- Paired axial CT (left) and PSMA PET (right), 18F-PSMA tracer
- slice 240 of 433
- PET matrix 200×200, 4.1 mm in-plane voxel size
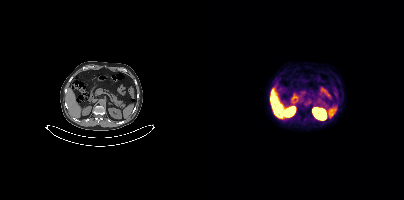
Findings: This slice has no annotated PSMA-avid lesion.